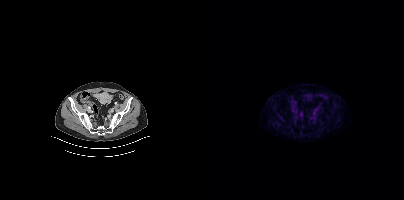
Findings: Negative for PSMA-avid disease on this slice.
- Two-panel axial: CT | PSMA PET, 68Ga tracer
- PET matrix 200×200, 4.1 mm in-plane voxel size